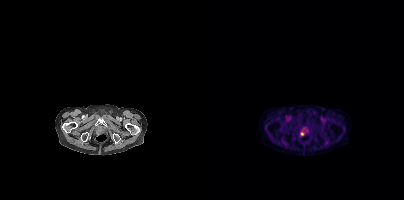
Technique: Paired axial CT (left) and PSMA PET (right), 18F-PSMA tracer. slice 58 of 389.
Findings: Coordinates are pixels of the whole 404×200 image, on the PET (right) panel. Small PSMA-avid focus (2 to 4 PET voxels across) near (center x, center y): (302, 133).